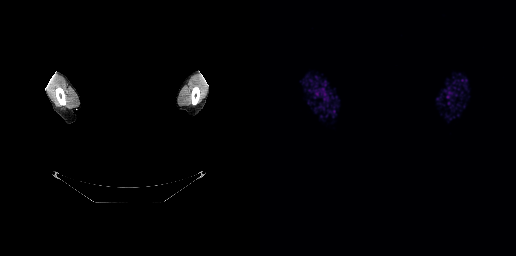
Facial anatomy redacted by setting a rectangular region of the head to black. Paired axial CT (left) and PSMA PET (right), 68Ga-PSMA tracer. Acquired on GE Discovery 690. PET matrix 256×256, 2.7 mm in-plane voxel size. No PSMA-avid tumor lesions on this slice.